Left: CT. Right: PSMA PET, same axial level, 18F tracer. Acquired on Siemens Biograph mCT Flow 20. PET matrix 200×200, 4.1 mm in-plane voxel size.
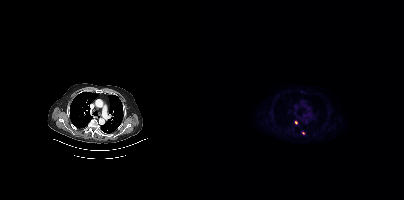
Coordinates are pixels of the whole 404×200 image, on the PET (right) panel. Small PSMA-avid foci (2 to 4 PET voxels across) near (center x, center y): (296, 122); (303, 133).